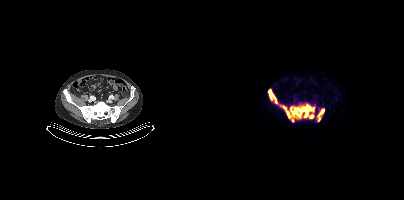
Technique: Two-panel axial: CT | PSMA PET, 18F tracer. acquired on Siemens Biograph mCT Flow 20.
Findings: Coordinates are pixels of the whole 404×200 image, on the PET (right) panel. (showing 6 of 7 foci) PSMA-avid tumor lesion bounding boxes (x0, y0)-(x1, y1): (290, 105)-(311, 117); (268, 89)-(277, 103); (282, 106)-(290, 117); (318, 109)-(324, 120). Small PSMA-avid foci (2 to 4 PET voxels across) near (center x, center y): (311, 116); (292, 120).